modality: PSMA PET/CT | tracer: [68Ga]Ga-PSMA-11 | view: axial | PET matrix: 200×200
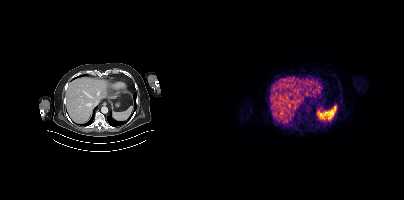
Negative for PSMA-avid disease on this slice.